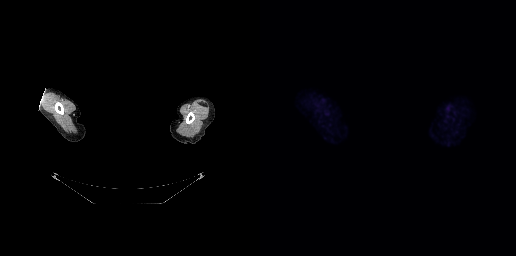
Technique: Left: CT. Right: PSMA PET, same axial level, 18F tracer. acquired on GE Discovery 690.
Note: A rectangle over the head was blacked out to remove identifiable facial features.
Findings: No tumor lesions annotated on this slice.